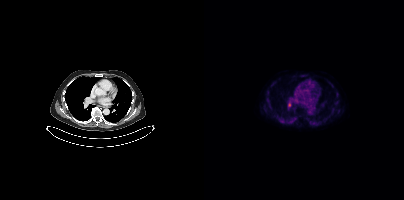
modality: PSMA PET/CT | tracer: 18F | view: axial
Coordinates are pixels of the whole 404×200 image, on the PET (right) panel. PSMA-avid tumor lesion bounding box (x0, y0)-(x1, y1): (288, 102)-(290, 106).